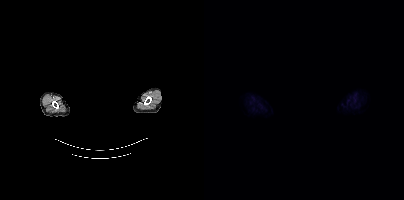
- an anonymization step blacked out a rectangle over the head in this scan
- Left: CT. Right: PSMA PET, same axial level, 18F tracer
- slice 422 of 452
- PET matrix 200×200, 4.1 mm in-plane voxel size
Findings: Negative for PSMA-avid disease on this slice.